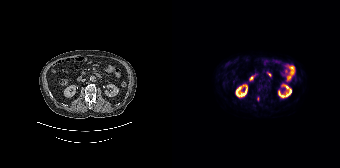
- Two-panel axial: CT | PSMA PET, 18F tracer
- PET matrix 168×168, 4.1 mm in-plane voxel size
Findings: Coordinates are pixels of the whole 340×168 image, on the PET (right) panel. PSMA-avid tumor lesion bounding boxes (x1, y1, x2, y2): x1=257 y1=96 x2=259 y2=101 | x1=258 y1=86 x2=261 y2=90.